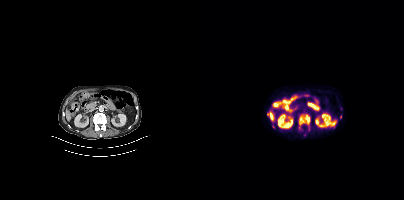
Findings: Coordinates are pixels of the whole 404×200 image, on the PET (right) panel. (showing 2 of 3 foci) PSMA-avid tumor lesion bounding box (x0,y0,x1,y1): [298,113,310,128]. Small PSMA-avid focus (2 to 4 PET voxels across) near (center x, center y): (340, 116).
- Paired axial CT (left) and PSMA PET (right), 18F-PSMA tracer
- acquired on Siemens Biograph mCT Flow 20
- slice 233 of 466